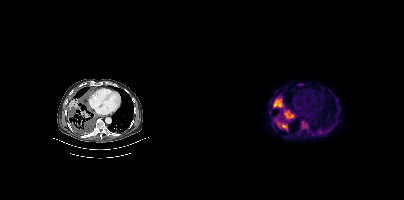
Technique: Paired axial CT (left) and PSMA PET (right), 18F-PSMA tracer. slice position z = -1170 mm. PET matrix 200×200, 4.1 mm in-plane voxel size.
Findings: Coordinates are pixels of the whole 404×200 image, on the PET (right) panel. (showing 6 of 7 foci) PSMA-avid tumor lesion bounding boxes (x0,y0,x1,y1): [273,97,284,108], [301,120,308,129], [283,109,293,118], [281,124,287,130], [274,118,279,125]. Small PSMA-avid focus (2 to 4 PET voxels across) near (center x, center y): (319, 132).